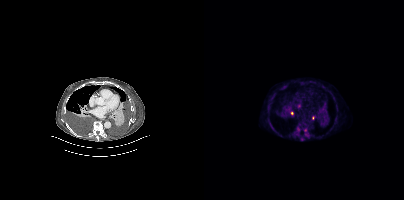
Left: CT. Right: PSMA PET, same axial level, [18F]PSMA-1007 tracer. Acquired on Siemens Biograph mCT Flow 20. PET matrix 200×200, 4.1 mm in-plane voxel size. Coordinates are pixels of the whole 404×200 image, on the PET (right) panel. PSMA-avid tumor lesion bounding box (x0,y0,x1,y1): [304,129,309,136]. Small PSMA-avid foci (2 to 4 PET voxels across) near (center x, center y): (301, 139); (299, 106); (291, 113); (312, 118); (298, 129).